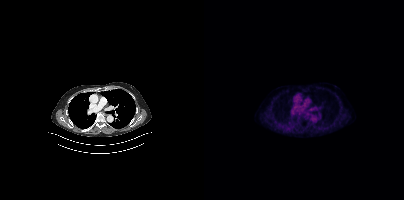
This slice has no annotated PSMA-avid lesion.